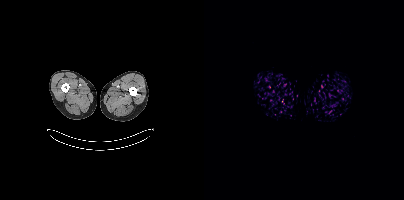
Technique: Paired axial CT (left) and PSMA PET (right), 18F-PSMA tracer. slice 1 of 454.
Findings: No PSMA-avid tumor lesions on this slice.